Left: CT. Right: PSMA PET, same axial level, 18F-PSMA tracer. Acquired on GE Discovery 690.
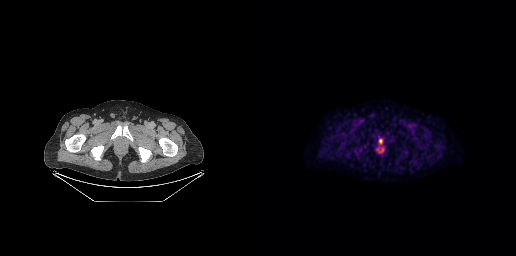
Only PSMA-avid lesion pieces thinner than 2 PET voxels on this slice (not listed).